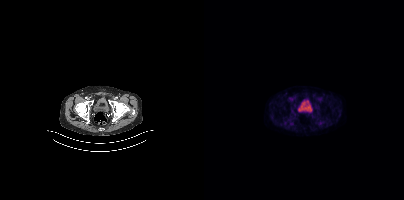
Left: CT. Right: PSMA PET, same axial level, [18F]PSMA-1007 tracer. Acquired on Siemens Biograph mCT Flow 20. Slice 56 of 356. PET matrix 200×200, 4.1 mm in-plane voxel size. Negative for PSMA-avid disease on this slice.